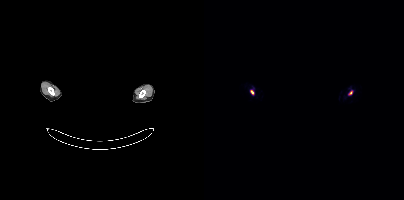
{"modality":"PSMA PET/CT","view":"axial","tracer":"68Ga","image_size":[404,200],"boxes_on":"pet_panel","coord_format":"x0,y0,x1,y1","lesion_bboxes":[[251,90,253,94]],"small_foci_centers":[[350,92]],"deidentification":"privacy mask over head"}